Two-panel axial: CT | PSMA PET, 18F-PSMA tracer. Acquired on Siemens Biograph mCT Flow 20. Slice position z = -1360 mm.
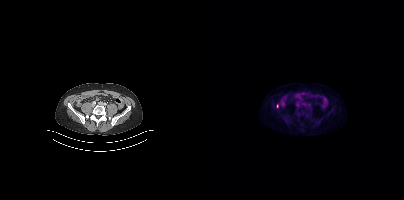
Only PSMA-avid lesion pieces thinner than 2 PET voxels on this slice (not listed).